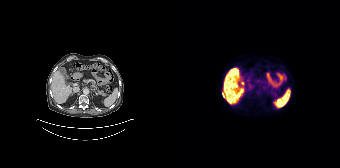
Left: CT. Right: PSMA PET, same axial level, 18F-PSMA tracer. Acquired on Siemens Biograph 64-4R TruePoint.
Coordinates are pixels of the whole 340×168 image, on the PET (right) panel. PSMA-avid tumor lesion bounding boxes:
| # | x0 | y0 | x1 | y1 |
|---|---|---|---|---|
| 1 | 223 | 93 | 224 | 97 |